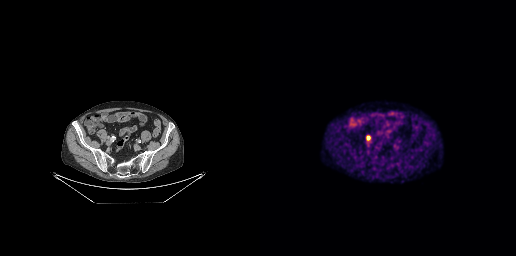
Coordinates are pixels of the whole 516×256 image, on the PET (right) panel. PSMA-avid tumor lesion bounding box (x1, y1, x2, y2): x1=366 y1=135 x2=370 y2=140. Two-panel axial: CT | PSMA PET, [18F]PSMA-1007 tracer. Slice position z = -768 mm. PET matrix 256×256, 2.7 mm in-plane voxel size.